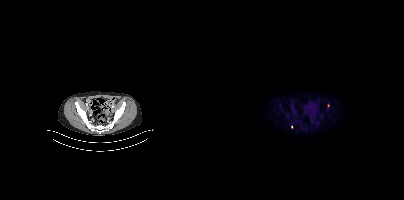
Findings: Coordinates are pixels of the whole 404×200 image, on the PET (right) panel. Small PSMA-avid foci (2 to 4 PET voxels across) near (center x, center y): (328, 105) / (291, 126).
Technique: Left: CT. Right: PSMA PET, same axial level, [18F]PSMA-1007 tracer. acquired on Siemens Biograph mCT Flow 20. PET matrix 200×200, 4.1 mm in-plane voxel size.